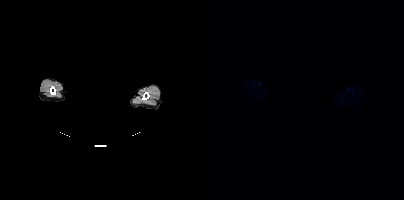
This slice has no annotated PSMA-avid lesion.
modality: PSMA PET/CT | tracer: 18F-PSMA | view: axial | deidentification: head region blanked (face removed)